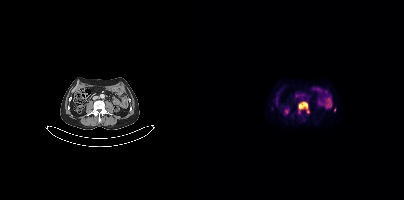
{"modality":"PSMA PET/CT","view":"axial","tracer":"18F","image_size":[404,200],"boxes_on":"pet_panel","coord_format":"x0,y0,x1,y1","lesion_bboxes":[[298,101,309,113]],"small_foci_centers":[[334,109]]}